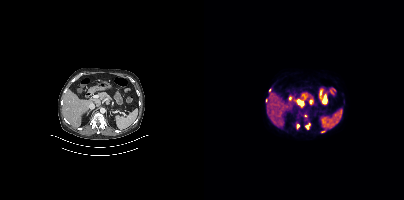
Coordinates are pixels of the whole 404×200 image, on the PET (right) panel. PSMA-avid tumor lesion bounding box (x0, y0)-(x1, y1): (306, 123)-(309, 128). Small PSMA-avid foci (2 to 4 PET voxels across) near (center x, center y): (298, 125) | (305, 115).